modality: PSMA PET/CT | tracer: 18F-PSMA | view: axial | PET matrix: 256×256
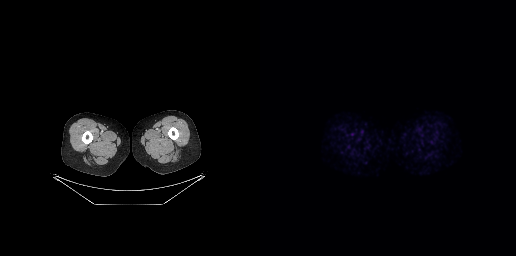
Negative for PSMA-avid disease on this slice.